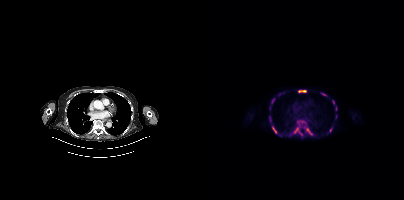
modality: PSMA PET/CT | tracer: 18F | view: axial
Coordinates are pixels of the whole 404×200 image, on the PET (right) panel. (showing 13 of 17 foci) PSMA-avid tumor lesion bounding boxes (x0,y0,x1,y1): [293,127,303,138]; [298,120,304,125]; [298,90,306,92]; [279,92,284,95]; [273,127,276,133]; [271,98,274,103]; [329,128,332,132]; [269,119,271,123]; [332,100,334,104]; [335,106,337,110]. Small PSMA-avid foci (2 to 4 PET voxels across) near (center x, center y): (324, 94); (308, 130); (272, 125).